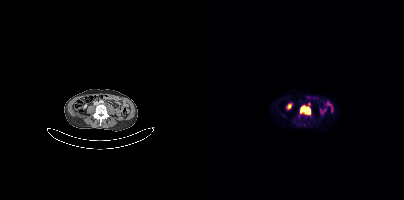
modality: PSMA PET/CT | tracer: [68Ga]Ga-PSMA-11 | view: axial | PET matrix: 200×200
Coordinates are pixels of the whole 404×200 image, on the PET (right) panel. PSMA-avid tumor lesion bounding box (x0, y0)-(x1, y1): (300, 105)-(310, 114). Small PSMA-avid focus (2 to 4 PET voxels across) near (center x, center y): (309, 104).